Paired axial CT (left) and PSMA PET (right), 68Ga tracer. Acquired on Siemens Biograph mCT Flow 20.
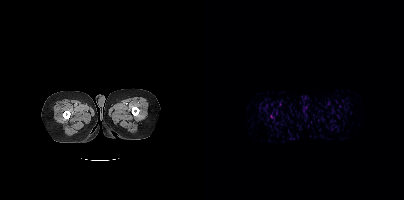
No tumor lesions annotated on this slice.